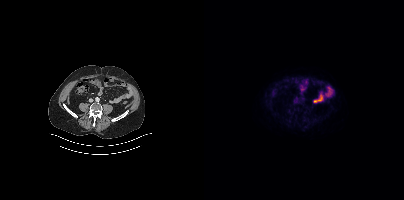
Findings: This slice has no annotated PSMA-avid lesion.
- Paired axial CT (left) and PSMA PET (right), 18F-PSMA tracer
- slice position z = -674 mm